Technique: Paired axial CT (left) and PSMA PET (right), [68Ga]Ga-PSMA-11 tracer. slice position z = -1516 mm. PET matrix 168×168, 4.1 mm in-plane voxel size.
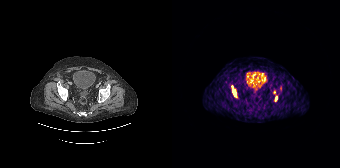
Findings: Coordinates are pixels of the whole 340×168 image, on the PET (right) panel. (showing 2 of 3 foci) PSMA-avid tumor lesion bounding boxes (x0, y0)-(x1, y1): (232, 86)-(236, 97); (275, 96)-(277, 101).